modality: PSMA PET/CT | tracer: [68Ga]Ga-PSMA-11 | view: axial | PET matrix: 168×168
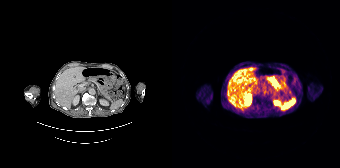
Negative for PSMA-avid disease on this slice.